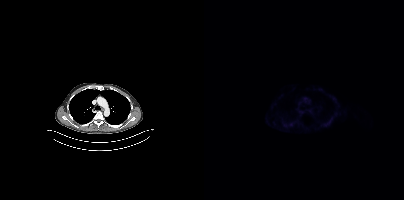
Paired axial CT (left) and PSMA PET (right), 18F-PSMA tracer. Acquired on Siemens Biograph mCT Flow 20. No PSMA-avid tumor lesions on this slice.